Technique: Left: CT. Right: PSMA PET, same axial level, 18F-PSMA tracer. acquired on Siemens Biograph mCT Flow 20. PET matrix 200×200, 4.1 mm in-plane voxel size.
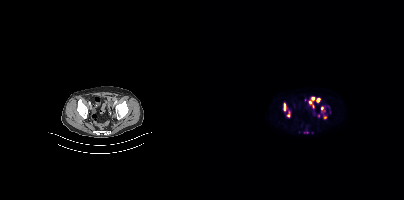
Findings: Coordinates are pixels of the whole 404×200 image, on the PET (right) panel. PSMA-avid tumor lesion bounding boxes (x0,y0,x1,y1): [283,103,286,110]; [317,98,320,102]; [286,111,290,116]. Small PSMA-avid foci (2 to 4 PET voxels across) near (center x, center y): (312, 98); (322, 108); (310, 102); (313, 106); (325, 117).